- Two-panel axial: CT | PSMA PET, [68Ga]Ga-PSMA-11 tracer
- acquired on Siemens Biograph 64-4R TruePoint
- slice 60 of 165
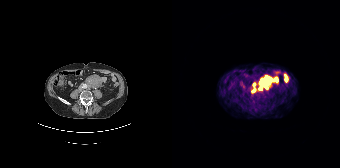
Findings: Coordinates are pixels of the whole 340×168 image, on the PET (right) panel. PSMA-avid tumor lesion bounding box (x1, y1, x2, y2): x1=259 y1=75 x2=273 y2=89. Small PSMA-avid foci (2 to 4 PET voxels across) near (center x, center y): (254, 84) | (252, 90).